- Left: CT. Right: PSMA PET, same axial level, [68Ga]Ga-PSMA-11 tracer
- acquired on Siemens Biograph 64-4R TruePoint
- slice 6 of 195
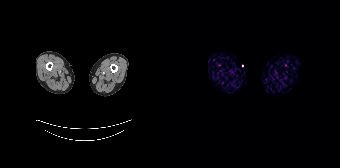
Findings: No PSMA-avid tumor lesions on this slice.